- Left: CT. Right: PSMA PET, same axial level, 18F tracer
- PET matrix 256×256, 2.7 mm in-plane voxel size
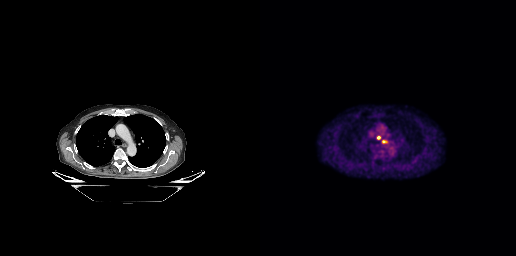
Findings: Coordinates are pixels of the whole 516×256 image, on the PET (right) panel. PSMA-avid tumor lesion bounding box (x0,y0,x1,y1): [382,140,386,142]. Small PSMA-avid focus (2 to 4 PET voxels across) near (center x, center y): (378, 137).